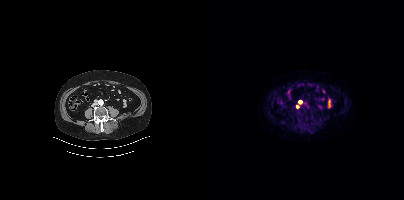
Coordinates are pixels of the whole 404×200 image, on the PET (right) panel. Small PSMA-avid foci (2 to 4 PET voxels across) near (center x, center y): (300, 102) | (297, 106). Two-panel axial: CT | PSMA PET, 18F-PSMA tracer. Slice 164 of 454.